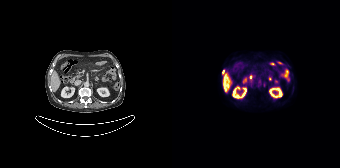
- Two-panel axial: CT | PSMA PET, [18F]PSMA-1007 tracer
- acquired on Siemens Biograph 64-4R TruePoint
Findings: Coordinates are pixels of the whole 340×168 image, on the PET (right) panel. PSMA-avid tumor lesion bounding box (x1, y1, x2, y2): x1=222 y1=69 x2=225 y2=74.